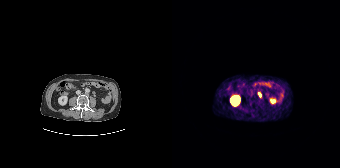
Coordinates are pixels of the whole 340×168 image, on the PET (right) panel. Small PSMA-avid focus (2 to 4 PET voxels across) near (center x, center y): (259, 94). Left: CT. Right: PSMA PET, same axial level, 68Ga-PSMA tracer. Slice position z = -678 mm. PET matrix 168×168, 4.1 mm in-plane voxel size.